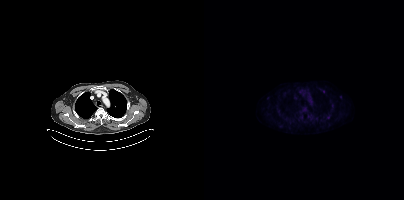
Left: CT. Right: PSMA PET, same axial level, 18F tracer. PET matrix 200×200, 4.1 mm in-plane voxel size. Coordinates are pixels of the whole 404×200 image, on the PET (right) panel. Small PSMA-avid foci (2 to 4 PET voxels across) near (center x, center y): (328, 117); (298, 119); (267, 97).